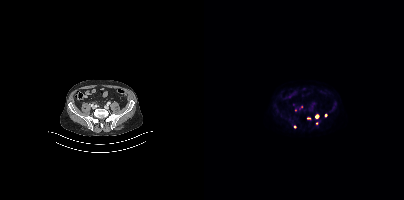
Left: CT. Right: PSMA PET, same axial level, 18F-PSMA tracer. Slice 125 of 421. Coordinates are pixels of the whole 404×200 image, on the PET (right) panel. (showing 2 of 5 foci) Small PSMA-avid foci (2 to 4 PET voxels across) near (center x, center y): (317, 116) / (301, 106).